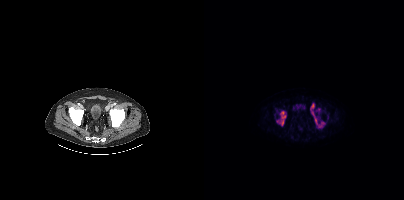
Coordinates are pixels of the whole 404×200 image, on the PET (right) panel. (showing 3 of 5 foci) PSMA-avid tumor lesion bounding boxes (x0,y0,x1,y1): [314,114,324,127] [280,111,285,125]. Small PSMA-avid focus (2 to 4 PET voxels across) near (center x, center y): (319, 109). Left: CT. Right: PSMA PET, same axial level, 18F tracer. Slice 164 of 508. PET matrix 200×200, 4.1 mm in-plane voxel size.